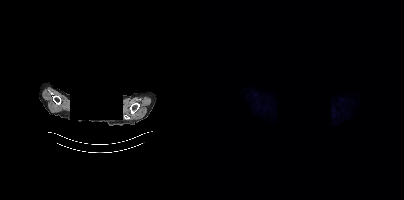
No PSMA-avid tumor lesions on this slice. Head region blanked for anonymization (face removed). Left: CT. Right: PSMA PET, same axial level, 18F tracer. Slice position z = -428 mm.